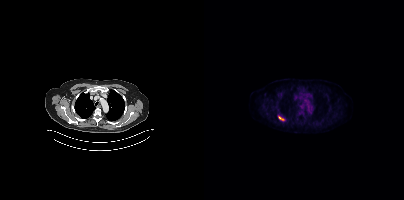
- Two-panel axial: CT | PSMA PET, 18F-PSMA tracer
- slice 300 of 389
- PET matrix 200×200, 4.1 mm in-plane voxel size
Findings: Coordinates are pixels of the whole 404×200 image, on the PET (right) panel. PSMA-avid tumor lesion bounding box (x0, y0)-(x1, y1): (278, 115)-(284, 121).